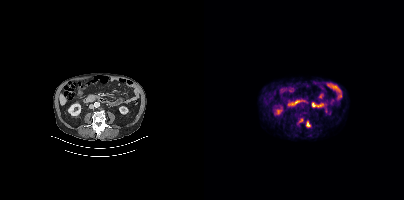
Paired axial CT (left) and PSMA PET (right), [18F]PSMA-1007 tracer. Slice position z = -1330 mm. PET matrix 200×200, 4.1 mm in-plane voxel size. Coordinates are pixels of the whole 404×200 image, on the PET (right) panel. PSMA-avid tumor lesion bounding box (x1, y1, x2, y2): x1=306 y1=121 x2=310 y2=126. Small PSMA-avid focus (2 to 4 PET voxels across) near (center x, center y): (301, 120).